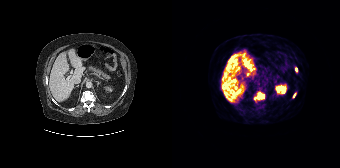
Technique: Left: CT. Right: PSMA PET, same axial level, 68Ga-PSMA tracer. acquired on Siemens Biograph 64-4R TruePoint.
Findings: Coordinates are pixels of the whole 340×168 image, on the PET (right) panel. PSMA-avid tumor lesion bounding boxes (x1, y1, x2, y2): x1=254 y1=92 x2=264 y2=100; x1=293 y1=93 x2=296 y2=97. Small PSMA-avid focus (2 to 4 PET voxels across) near (center x, center y): (296, 69).